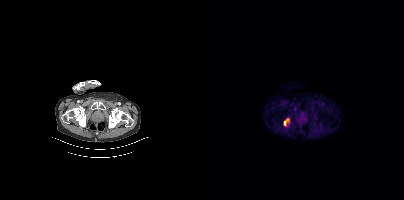
Findings: Coordinates are pixels of the whole 404×200 image, on the PET (right) panel. PSMA-avid tumor lesion bounding box (x1, y1, x2, y2): x1=283 y1=118 x2=289 y2=126. Small PSMA-avid focus (2 to 4 PET voxels across) near (center x, center y): (295, 108).
Technique: Left: CT. Right: PSMA PET, same axial level, [18F]PSMA-1007 tracer. acquired on Siemens Biograph mCT Flow 20. PET matrix 200×200, 4.1 mm in-plane voxel size.